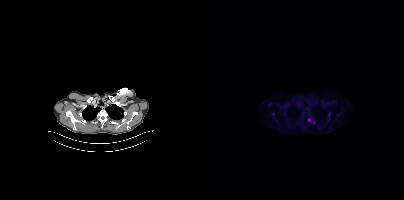
Coordinates are pixels of the whole 404×200 image, on the PET (right) panel. (showing 1 of 2 foci) Small PSMA-avid focus (2 to 4 PET voxels across) near (center x, center y): (273, 114).